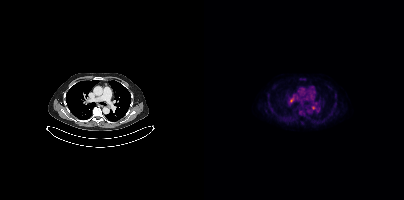
Coordinates are pixels of the whole 404×200 image, on the PET (right) panel. PSMA-avid tumor lesion bounding box (x1, y1, x2, y2): x1=290 y1=98 x2=293 y2=102. Small PSMA-avid foci (2 to 4 PET voxels across) near (center x, center y): (313, 107) / (318, 109).